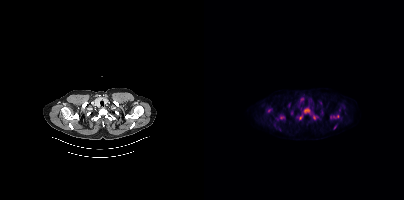
Coordinates are pixels of the whole 404×200 image, on the PET (right) panel. (showing 9 of 11 foci) PSMA-avid tumor lesion bounding boxes (x0, y0)-(x1, y1): (304, 108)-(309, 113) / (280, 115)-(284, 118) / (291, 111)-(293, 115). Small PSMA-avid foci (2 to 4 PET voxels across) near (center x, center y): (300, 117) / (314, 117) / (269, 110) / (338, 116) / (334, 127) / (333, 116).
modality: PSMA PET/CT | tracer: 18F-PSMA | view: axial